- Two-panel axial: CT | PSMA PET, 18F-PSMA tracer
- slice 7 of 387
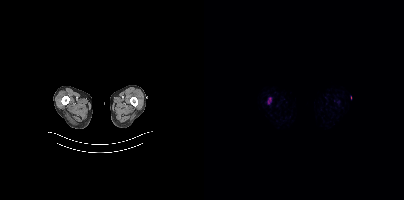
Findings: Coordinates are pixels of the whole 404×200 image, on the PET (right) panel. PSMA-avid tumor lesion bounding box (x0, y0)-(x1, y1): (268, 98)-(270, 103).